Paired axial CT (left) and PSMA PET (right), 18F tracer. Slice position z = -1091 mm.
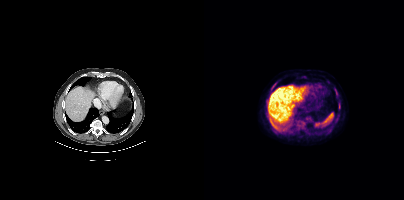
Coordinates are pixels of the whole 404×200 image, on the PET (right) panel. (showing 1 of 5 foci) PSMA-avid tumor lesion bounding box (x0,y0,x1,y1): [339,104,340,108].